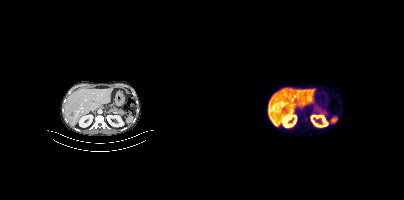
{"image_size":[404,200],"boxes_on":"pet_panel","coord_format":"x0,y0,x1,y1","psma_avid_lesions":false,"modality":"PSMA PET/CT","view":"axial","tracer":"18F"}